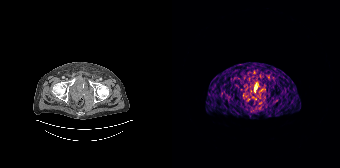
modality: PSMA PET/CT | tracer: 68Ga-PSMA | view: axial
Coordinates are pixels of the whole 340×168 image, on the PET (right) panel. PSMA-avid tumor lesion bounding box (x1, y1, x2, y2): x1=254 y1=85 x2=256 y2=90.